Technique: Paired axial CT (left) and PSMA PET (right), 68Ga tracer. slice position z = -1036 mm. PET matrix 168×168, 4.1 mm in-plane voxel size.
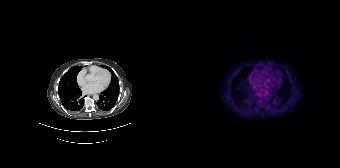
Findings: No tumor lesions annotated on this slice.